Left: CT. Right: PSMA PET, same axial level, 18F tracer. Acquired on Siemens Biograph mCT Flow 20.
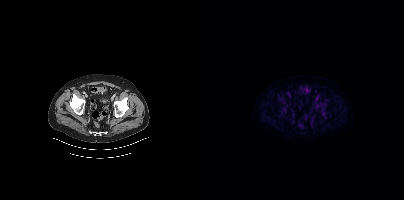
Coordinates are pixels of the whole 404×200 image, on the PET (right) panel. PSMA-avid tumor lesion bounding boxes (partial; 1 more focus not listed):
| # | x0 | y0 | x1 | y1 |
|---|---|---|---|---|
| 1 | 316 | 102 | 327 | 115 |
Small PSMA-avid foci (2 to 4 PET voxels across) near (center x, center y): (327, 103); (278, 97).